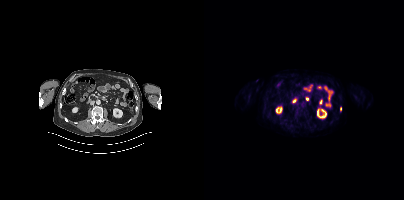
No PSMA-avid tumor lesions on this slice.